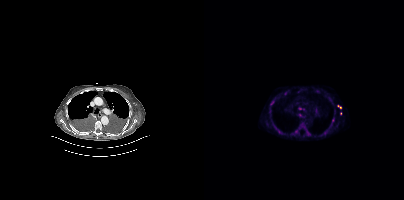
Technique: Left: CT. Right: PSMA PET, same axial level, [18F]PSMA-1007 tracer. acquired on Siemens Biograph mCT Flow 20. slice position z = -1272 mm. PET matrix 200×200, 4.1 mm in-plane voxel size.
Findings: Coordinates are pixels of the whole 404×200 image, on the PET (right) panel. (showing 11 of 12 foci) PSMA-avid tumor lesion bounding boxes (x0,y0,x1,y1): [294,129,298,133]; [298,107,304,110]; [323,130,327,134]. Small PSMA-avid foci (2 to 4 PET voxels across) near (center x, center y): (279, 131); (300, 115); (339, 106); (271, 103); (299, 91); (332, 120); (285, 93); (307, 131).